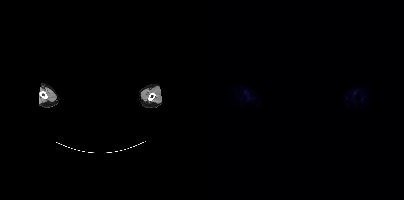
An anonymization step blacked out a rectangle over the head in this scan. Two-panel axial: CT | PSMA PET, [18F]PSMA-1007 tracer. Slice 406 of 417. No PSMA-avid tumor lesions on this slice.